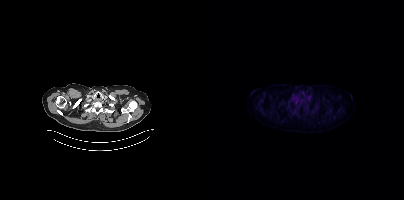
Two-panel axial: CT | PSMA PET, 18F tracer. Acquired on Siemens Biograph mCT Flow 20. PET matrix 200×200, 4.1 mm in-plane voxel size. This slice has no annotated PSMA-avid lesion.